Paired axial CT (left) and PSMA PET (right), 68Ga-PSMA tracer. Slice position z = -1271 mm.
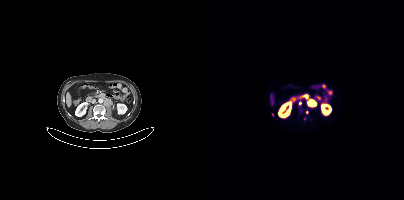
Coordinates are pixels of the whole 404×200 image, on the PET (right) panel. (showing 1 of 2 foci) Small PSMA-avid focus (2 to 4 PET voxels across) near (center x, center y): (272, 114).